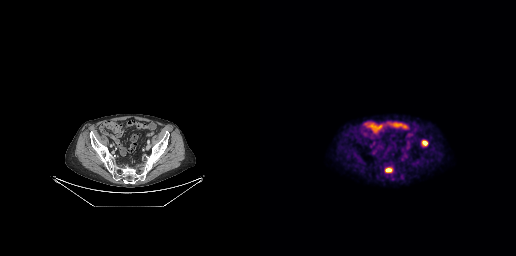
{"modality":"PSMA PET/CT","view":"axial","tracer":"[18F]PSMA-1007","image_size":[516,256],"boxes_on":"pet_panel","coord_format":"x0,y0,x1,y1","lesion_bboxes":[[422,140,427,145],[386,169,391,171]]}